Paired axial CT (left) and PSMA PET (right), 18F tracer. PET matrix 200×200, 4.1 mm in-plane voxel size.
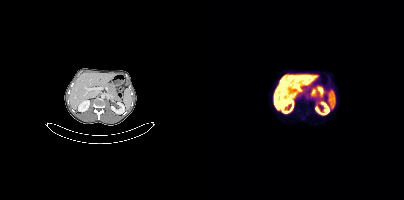
No PSMA-avid tumor lesions on this slice.